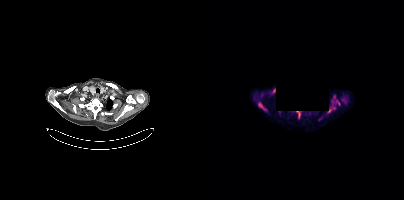
- part of this slice was blanked for de-identification
- Left: CT. Right: PSMA PET, same axial level, 18F tracer
Findings: Coordinates are pixels of the whole 404×200 image, on the PET (right) panel. (showing 5 of 6 foci) PSMA-avid tumor lesion bounding box (x0, y0)-(x1, y1): (262, 107)-(266, 110). Small PSMA-avid foci (2 to 4 PET voxels across) near (center x, center y): (329, 110) / (274, 90) / (338, 102) / (334, 107).